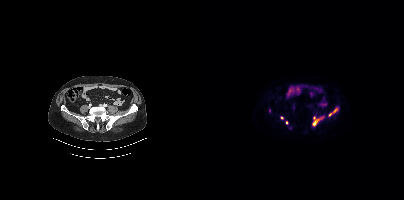
Coordinates are pixels of the whole 404×200 image, on the PET (right) panel. (showing 5 of 6 foci) PSMA-avid tumor lesion bounding boxes (x0, y0)-(x1, y1): (312, 115)-(324, 125); (333, 106)-(338, 112). Small PSMA-avid foci (2 to 4 PET voxels across) near (center x, center y): (330, 114); (282, 118); (286, 122).